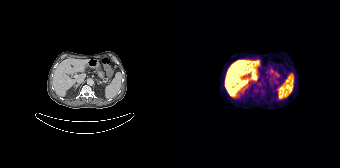
{"modality":"PSMA PET/CT","view":"axial","tracer":"68Ga","image_size":[340,168],"boxes_on":"pet_panel","coord_format":"x0,y0,x1,y1","psma_avid_lesions":false}